modality: PSMA PET/CT | tracer: 68Ga-PSMA | view: axial | PET matrix: 168×168
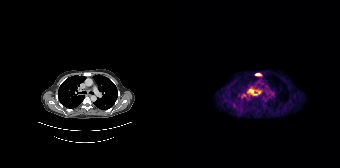
Coordinates are pixels of the whole 340×168 image, on the PET (right) panel. (showing 3 of 4 foci) PSMA-avid tumor lesion bounding boxes (x0,y0,x1,y1): [247,89,260,95], [255,73,262,76]. Small PSMA-avid focus (2 to 4 PET voxels across) near (center x, center y): (244, 95).